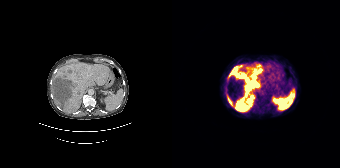
{"modality":"PSMA PET/CT","view":"axial","tracer":"[68Ga]Ga-PSMA-11","image_size":[340,168],"boxes_on":"pet_panel","coord_format":"x0,y0,x1,y1","lesion_bboxes":[[228,64,261,92],[234,94,255,111],[227,95,233,105]]}